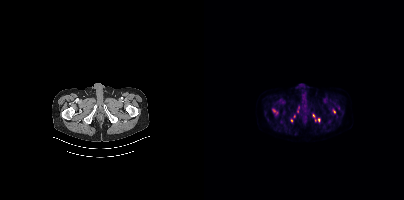
Coordinates are pixels of the whole 404×200 image, on the PET (right) panel. (showing 7 of 8 foci) Small PSMA-avid foci (2 to 4 PET voxels across) near (center x, center y): (334, 111) / (291, 120) / (313, 115) / (318, 119) / (274, 110) / (297, 111) / (315, 120).